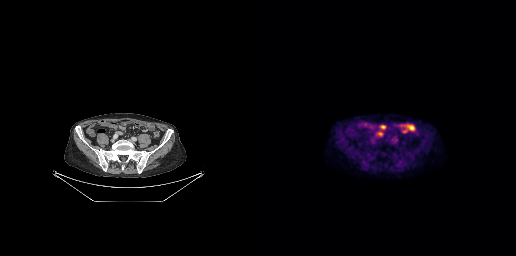
Findings: No PSMA-avid tumor lesions on this slice.
Technique: Left: CT. Right: PSMA PET, same axial level, 18F-PSMA tracer.